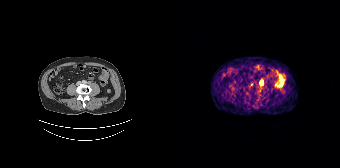
Findings: Coordinates are pixels of the whole 340×168 image, on the PET (right) panel. Small PSMA-avid focus (2 to 4 PET voxels across) near (center x, center y): (261, 82).
Technique: Two-panel axial: CT | PSMA PET, 68Ga-PSMA tracer. acquired on Siemens Biograph 64-4R TruePoint.